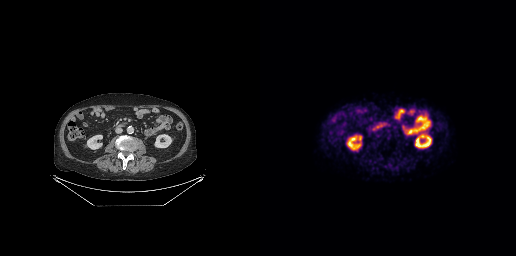
No PSMA-avid tumor lesions on this slice. Paired axial CT (left) and PSMA PET (right), 18F-PSMA tracer.